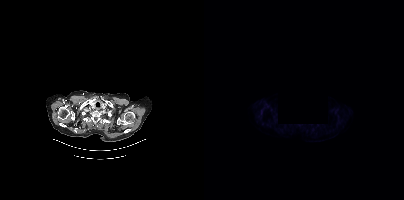
Findings: Coordinates are pixels of the whole 404×200 image, on the PET (right) panel. Small PSMA-avid focus (2 to 4 PET voxels across) near (center x, center y): (261, 111).
- Left: CT. Right: PSMA PET, same axial level, [18F]PSMA-1007 tracer
- acquired on Siemens Biograph mCT Flow 20
- some pixels were blanked for anonymization